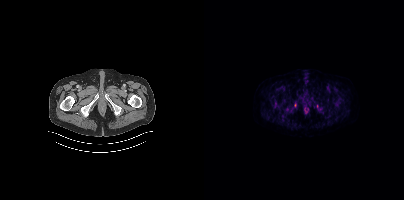
Paired axial CT (left) and PSMA PET (right), [18F]PSMA-1007 tracer. PET matrix 200×200, 4.1 mm in-plane voxel size. Negative for PSMA-avid disease on this slice.